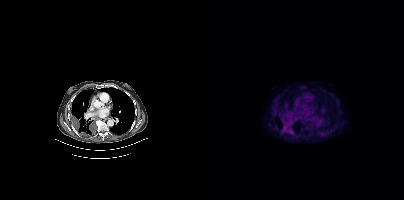
{"modality":"PSMA PET/CT","view":"axial","tracer":"18F-PSMA","image_size":[404,200],"boxes_on":"pet_panel","coord_format":"x0,y0,x1,y1","lesion_bboxes":[[286,128,292,134]],"small_foci_centers":[[289,112]]}